- Paired axial CT (left) and PSMA PET (right), 18F-PSMA tracer
- PET matrix 200×200, 4.1 mm in-plane voxel size
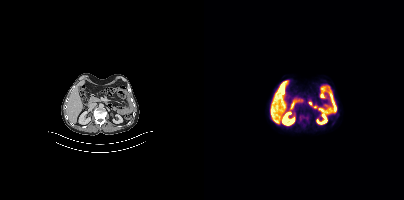
Findings: No PSMA-avid tumor lesions on this slice.